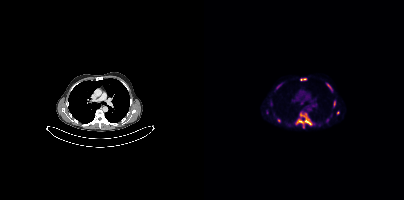
{"modality":"PSMA PET/CT","view":"axial","tracer":"[18F]PSMA-1007","image_size":[404,200],"boxes_on":"pet_panel","coord_format":"x0,y0,x1,y1","partial":true,"lesion_bboxes":[[295,112,312,128],[300,78,306,80],[333,101,335,106]],"small_foci_centers":[[278,120],[338,112],[281,84],[331,90],[327,120]]}